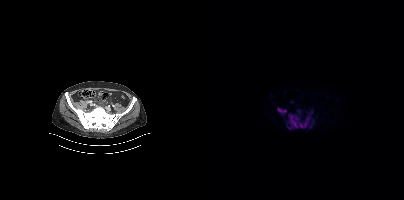
Paired axial CT (left) and PSMA PET (right), 18F tracer. Acquired on Siemens Biograph mCT Flow 20. PET matrix 200×200, 4.1 mm in-plane voxel size.
Coordinates are pixels of the whole 404×200 image, on the PET (right) panel. PSMA-avid tumor lesion bounding boxes (partial; 1 more focus not listed):
| # | x0 | y0 | x1 | y1 |
|---|---|---|---|---|
| 1 | 288 | 110 | 314 | 128 |
| 2 | 279 | 109 | 286 | 112 |